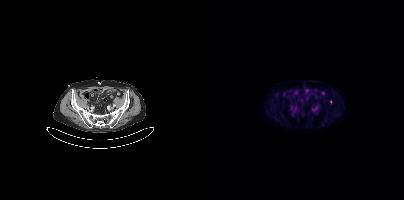
Only PSMA-avid lesion pieces thinner than 2 PET voxels on this slice (not listed). Paired axial CT (left) and PSMA PET (right), [18F]PSMA-1007 tracer. Acquired on Siemens Biograph mCT Flow 20. Slice position z = -1604 mm. PET matrix 200×200, 4.1 mm in-plane voxel size.